modality: PSMA PET/CT | tracer: 18F | view: axial
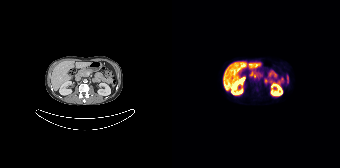
No tumor lesions annotated on this slice.